Paired axial CT (left) and PSMA PET (right), 68Ga tracer. PET matrix 168×168, 4.1 mm in-plane voxel size.
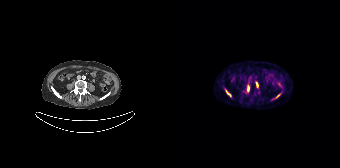
Coordinates are pixels of the whole 340×168 image, on the PET (right) panel. (showing 4 of 5 foci) PSMA-avid tumor lesion bounding boxes (x1, y1, x2, y2): x1=225 y1=89 x2=230 y2=96 | x1=246 y1=85 x2=249 y2=92 | x1=255 y1=82 x2=258 y2=87. Small PSMA-avid focus (2 to 4 PET voxels across) near (center x, center y): (276, 96).